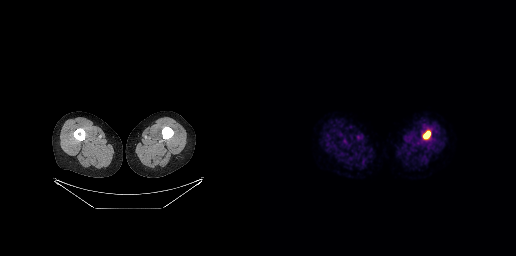
{"image_size":[516,256],"boxes_on":"pet_panel","coord_format":"x0,y0,x1,y1","lesion_bboxes":[[423,131,430,138]],"modality":"PSMA PET/CT","view":"axial","tracer":"[18F]PSMA-1007"}